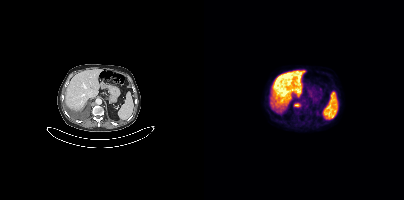
{"modality":"PSMA PET/CT","view":"axial","tracer":"18F","image_size":[404,200],"boxes_on":"pet_panel","coord_format":"x0,y0,x1,y1","lesion_bboxes":[[294,103,300,106]]}